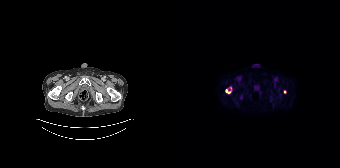
- Left: CT. Right: PSMA PET, same axial level, 18F-PSMA tracer
- slice 25 of 165
- PET matrix 168×168, 4.1 mm in-plane voxel size
Findings: Coordinates are pixels of the whole 340×168 image, on the PET (right) panel. PSMA-avid tumor lesion bounding box (x0,y0,x1,y1): [225,89,231,93]. Small PSMA-avid foci (2 to 4 PET voxels across) near (center x, center y): (230, 88) (284, 91).